Technique: Two-panel axial: CT | PSMA PET, 18F tracer.
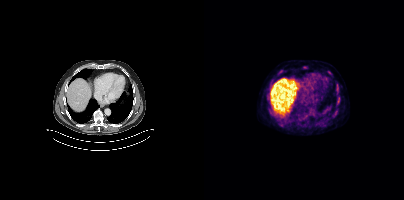
Findings: Coordinates are pixels of the whole 404×200 image, on the PET (right) panel. (showing 4 of 5 foci) PSMA-avid tumor lesion bounding box (x1, y1, x2, y2): x1=327 y1=71 x2=331 y2=74. Small PSMA-avid foci (2 to 4 PET voxels across) near (center x, center y): (304, 67); (279, 73); (338, 97).